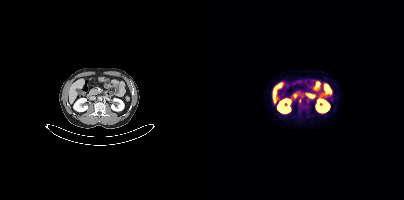
Left: CT. Right: PSMA PET, same axial level, 18F tracer. No PSMA-avid tumor lesions on this slice.